Left: CT. Right: PSMA PET, same axial level, [68Ga]Ga-PSMA-11 tracer. Acquired on Siemens Biograph 64-4R TruePoint.
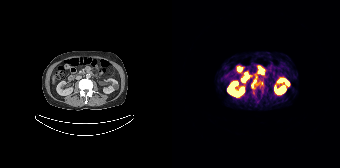
Coordinates are pixels of the whole 340×168 image, on the PET (right) panel. PSMA-avid tumor lesion bounding boxes (partial; 1 more focus not listed):
| # | x0 | y0 | x1 | y1 |
|---|---|---|---|---|
| 1 | 251 | 80 | 257 | 88 |